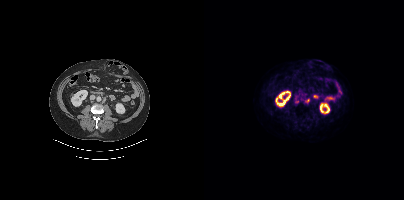
Paired axial CT (left) and PSMA PET (right), 18F tracer. Acquired on Siemens Biograph mCT Flow 20. PET matrix 200×200, 4.1 mm in-plane voxel size. Coordinates are pixels of the whole 404×200 image, on the PET (right) panel. PSMA-avid tumor lesion bounding box (x1, y1, x2, y2): x1=305 y1=99 x2=309 y2=103. Small PSMA-avid focus (2 to 4 PET voxels across) near (center x, center y): (297, 102).